- Two-panel axial: CT | PSMA PET, [18F]PSMA-1007 tracer
- acquired on Siemens Biograph mCT Flow 20
- PET matrix 200×200, 4.1 mm in-plane voxel size
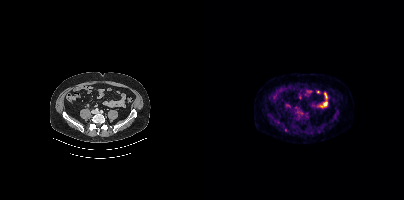
Findings: Coordinates are pixels of the whole 404×200 image, on the PET (right) panel. Small PSMA-avid focus (2 to 4 PET voxels across) near (center x, center y): (285, 129).